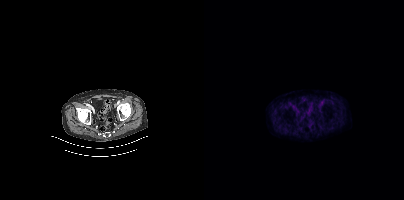
Findings: No tumor lesions annotated on this slice.
- Left: CT. Right: PSMA PET, same axial level, 18F-PSMA tracer
- slice position z = -1418 mm
- PET matrix 200×200, 4.1 mm in-plane voxel size